- Left: CT. Right: PSMA PET, same axial level, 18F tracer
- acquired on Siemens Biograph mCT Flow 20
- slice position z = 500 mm
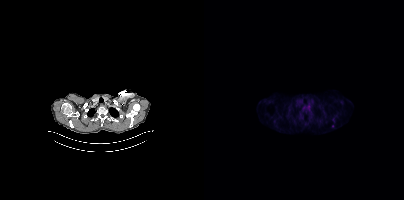
Findings: Coordinates are pixels of the whole 404×200 image, on the PET (right) panel. Small PSMA-avid focus (2 to 4 PET voxels across) near (center x, center y): (332, 126).